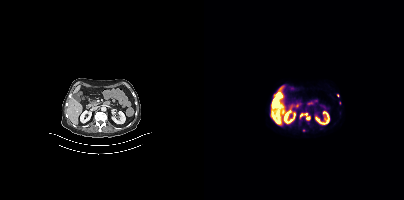
Coordinates are pixels of the whole 404×200 image, on the PET (right) panel. PSMA-avid tumor lesion bounding boxes (partial; 1 more focus not listed):
| # | x0 | y0 | x1 | y1 |
|---|---|---|---|---|
| 1 | 272 | 100 | 277 | 106 |
Small PSMA-avid foci (2 to 4 PET voxels across) near (center x, center y): (307, 117); (306, 114); (301, 115); (337, 95).
Two-panel axial: CT | PSMA PET, 18F tracer. Slice 184 of 403.